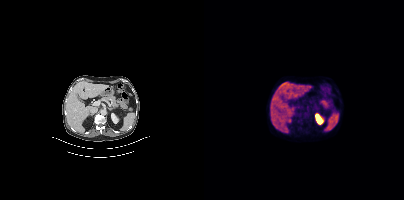
Findings: No tumor lesions annotated on this slice.
- Paired axial CT (left) and PSMA PET (right), 18F-PSMA tracer
- slice position z = -1222 mm
- PET matrix 200×200, 4.1 mm in-plane voxel size